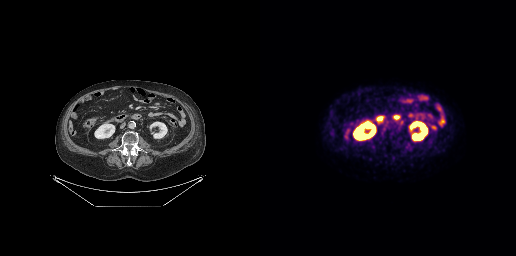
Paired axial CT (left) and PSMA PET (right), 18F tracer. Coordinates are pixels of the whole 516×256 image, on the PET (right) panel. PSMA-avid tumor lesion bounding box (x1, y1, x2, y2): x1=381 y1=124 x2=388 y2=133.